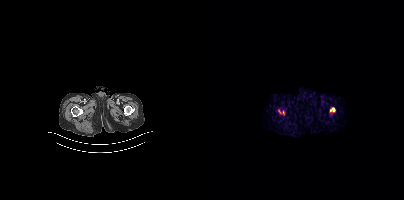
{"image_size":[404,200],"boxes_on":"pet_panel","coord_format":"x0,y0,x1,y1","lesion_bboxes":[[329,107,335,112],[278,109,284,115]],"modality":"PSMA PET/CT","view":"axial","tracer":"18F"}